Two-panel axial: CT | PSMA PET, [18F]PSMA-1007 tracer. Slice 120 of 165.
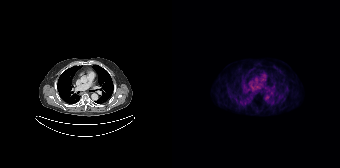
No tumor lesions annotated on this slice.